Head region blanked for anonymization (face removed).
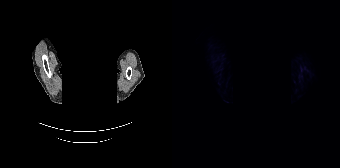
Negative for PSMA-avid disease on this slice.